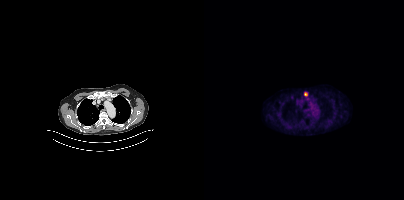
Coordinates are pixels of the whole 404×200 image, on the PET (right) panel. PSMA-avid tumor lesion bounding box (x0,y0,x1,y1): [304,92,307,96]. Two-panel axial: CT | PSMA PET, 18F-PSMA tracer. Slice position z = -433 mm.